- Paired axial CT (left) and PSMA PET (right), 18F-PSMA tracer
- slice 330 of 405
- PET matrix 200×200, 4.1 mm in-plane voxel size
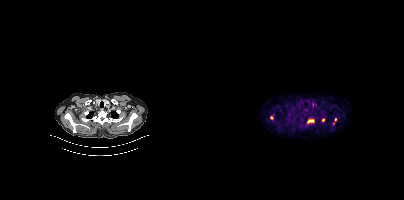
Findings: Coordinates are pixels of the whole 404×200 image, on the PET (right) panel. PSMA-avid tumor lesion bounding box (x0,y0,x1,y1): [307,119,314,123]. Small PSMA-avid foci (2 to 4 PET voxels across) near (center x, center y): (271, 117), (323, 120), (335, 119).